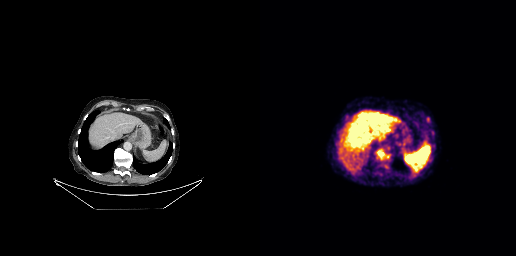
Coordinates are pixels of the whole 516×256 image, on the PET (right) panel. PSMA-avid tumor lesion bounding boxes (x0, y0)-(x1, y1): (379, 154)-(389, 159) / (426, 117)-(430, 122). Small PSMA-avid focus (2 to 4 PET voxels across) near (center x, center y): (432, 132). Two-panel axial: CT | PSMA PET, 18F tracer. Slice position z = -414 mm. PET matrix 256×256, 2.7 mm in-plane voxel size.